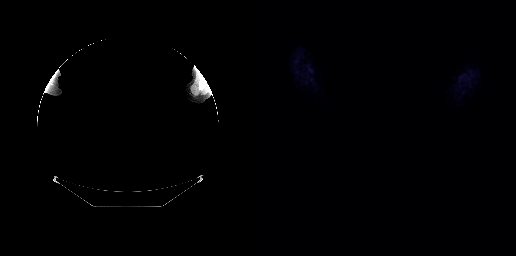
{"modality":"PSMA PET/CT","view":"axial","tracer":"18F","image_size":[516,256],"boxes_on":"pet_panel","coord_format":"x0,y0,x1,y1","psma_avid_lesions":false,"deidentification":"head region blanked (face removed)"}